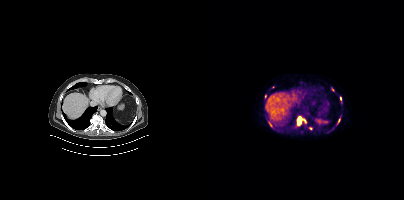
- Left: CT. Right: PSMA PET, same axial level, 18F tracer
- slice 266 of 444
- PET matrix 200×200, 4.1 mm in-plane voxel size
Findings: Coordinates are pixels of the whole 404×200 image, on the PET (right) panel. (showing 2 of 5 foci) PSMA-avid tumor lesion bounding box (x0,y0,x1,y1): [297,119,305,125]. Small PSMA-avid focus (2 to 4 PET voxels across) near (center x, center y): (340, 99).